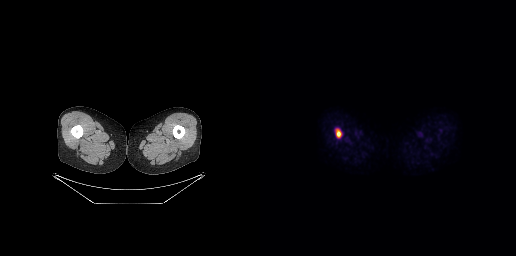
{"modality":"PSMA PET/CT","view":"axial","tracer":"18F-PSMA","image_size":[516,256],"boxes_on":"pet_panel","coord_format":"x0,y0,x1,y1","lesion_bboxes":[[336,129,341,137]]}